- Two-panel axial: CT | PSMA PET, [18F]PSMA-1007 tracer
- acquired on Siemens Biograph mCT Flow 20
- PET matrix 200×200, 4.1 mm in-plane voxel size
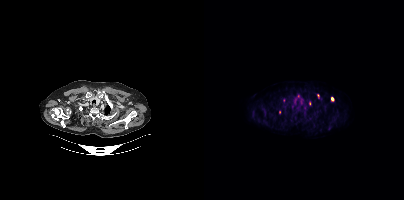
Findings: Coordinates are pixels of the whole 404×200 image, on the PET (right) panel. (showing 3 of 6 foci) PSMA-avid tumor lesion bounding box (x1, y1, x2, y2): x1=331 y1=97 x2=334 y2=101. Small PSMA-avid foci (2 to 4 PET voxels across) near (center x, center y): (279, 112) | (317, 95).